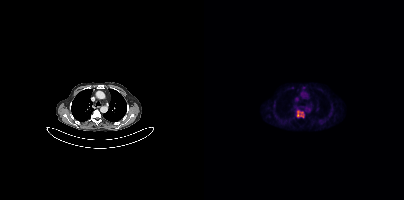
Left: CT. Right: PSMA PET, same axial level, [18F]PSMA-1007 tracer. PET matrix 200×200, 4.1 mm in-plane voxel size.
Coordinates are pixels of the whole 404×200 image, on the PET (right) panel. PSMA-avid tumor lesion bounding boxes:
| # | x0 | y0 | x1 | y1 |
|---|---|---|---|---|
| 1 | 297 | 110 | 304 | 117 |